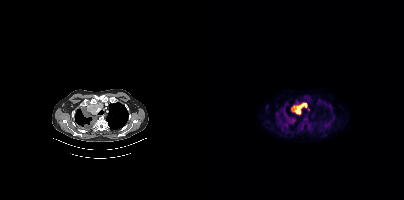
Coordinates are pixels of the whole 404×200 image, on the PET (right) panel. PSMA-avid tumor lesion bounding boxes (x1, y1, x2, y2): x1=291 y1=103 x2=309 y2=114 / x1=283 y1=110 x2=293 y2=124. Small PSMA-avid focus (2 to 4 PET voxels across) near (center x, center y): (305, 119). Two-panel axial: CT | PSMA PET, [18F]PSMA-1007 tracer. PET matrix 200×200, 4.1 mm in-plane voxel size.